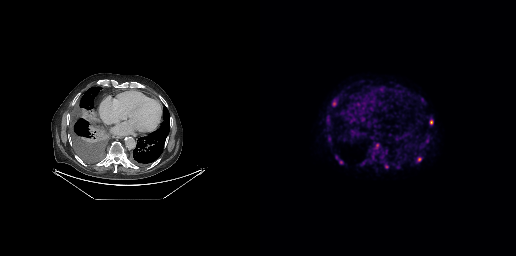
Two-panel axial: CT | PSMA PET, 18F-PSMA tracer. Coordinates are pixels of the whole 516×256 image, on the PET (right) panel. (showing 5 of 6 foci) PSMA-avid tumor lesion bounding boxes (x1, y1, x2, y2): x1=374 y1=143 x2=379 y2=149 | x1=417 y1=157 x2=421 y2=161 | x1=430 y1=120 x2=433 y2=124. Small PSMA-avid foci (2 to 4 PET voxels across) near (center x, center y): (386, 166) | (334, 103).